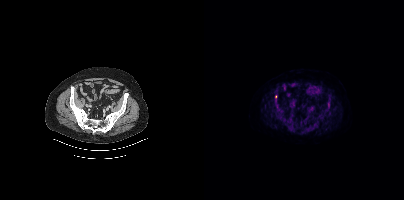
Coordinates are pixels of the whole 404×200 image, on the PET (right) panel. Small PSMA-avid focus (2 to 4 PET voxels across) near (center x, center y): (275, 96).